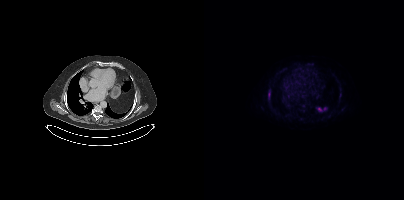
{"modality":"PSMA PET/CT","view":"axial","tracer":"[18F]PSMA-1007","image_size":[404,200],"boxes_on":"pet_panel","coord_format":"x0,y0,x1,y1","lesion_bboxes":[[268,91,270,97]]}